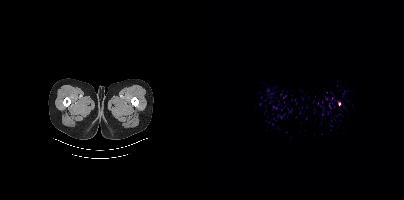
modality: PSMA PET/CT | tracer: 18F | view: axial
Coordinates are pixels of the whole 404×200 image, on the PET (right) panel. Small PSMA-avid focus (2 to 4 PET voxels across) near (center x, center y): (339, 103).